Left: CT. Right: PSMA PET, same axial level, 18F tracer. Acquired on Siemens Biograph mCT Flow 20. PET matrix 200×200, 4.1 mm in-plane voxel size.
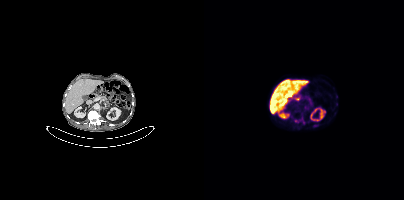
No tumor lesions annotated on this slice.